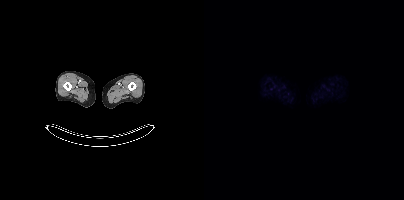
Findings: No PSMA-avid tumor lesions on this slice.
- Paired axial CT (left) and PSMA PET (right), 18F-PSMA tracer